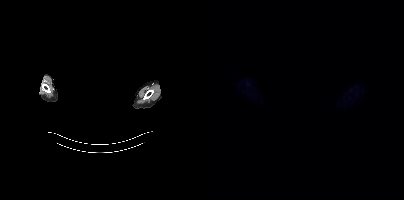
{"modality":"PSMA PET/CT","view":"axial","tracer":"18F","image_size":[404,200],"boxes_on":"pet_panel","coord_format":"x0,y0,x1,y1","psma_avid_lesions":false,"deidentification":"facial region redacted"}